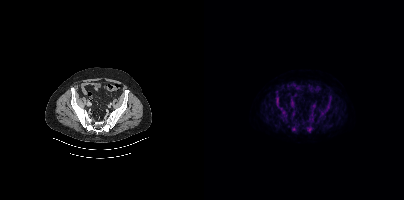
Left: CT. Right: PSMA PET, same axial level, 18F tracer. PET matrix 200×200, 4.1 mm in-plane voxel size.
Coordinates are pixels of the whole 404×200 image, on the PET (right) panel. PSMA-avid tumor lesion bounding boxes (partial; 1 more focus not listed):
| # | x0 | y0 | x1 | y1 |
|---|---|---|---|---|
| 1 | 292 | 120 | 297 | 131 |
| 2 | 281 | 108 | 287 | 116 |
| 3 | 307 | 127 | 313 | 132 |
| 4 | 323 | 107 | 328 | 113 |
| 5 | 309 | 117 | 314 | 122 |
| 6 | 328 | 96 | 332 | 101 |
| 7 | 276 | 97 | 279 | 102 |
| 8 | 283 | 118 | 287 | 121 |
Small PSMA-avid focus (2 to 4 PET voxels across) near (center x, center y): (328, 104).